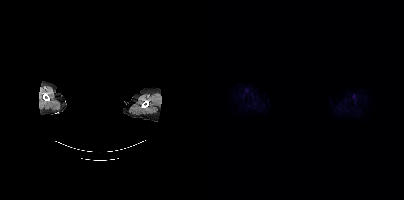
De-identified by setting a box covering the face to black before release. Left: CT. Right: PSMA PET, same axial level, 18F-PSMA tracer. PET matrix 200×200, 4.1 mm in-plane voxel size. This slice has no annotated PSMA-avid lesion.